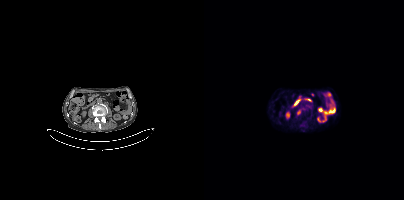
Coordinates are pixels of the whole 404×200 image, on the PET (right) panel. Small PSMA-avid focus (2 to 4 PET voxels across) near (center x, center y): (299, 112).
modality: PSMA PET/CT | tracer: 18F | view: axial